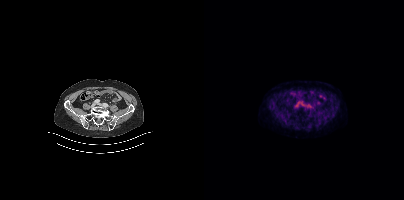
Findings: No tumor lesions annotated on this slice.
Technique: Two-panel axial: CT | PSMA PET, 18F-PSMA tracer. PET matrix 200×200, 4.1 mm in-plane voxel size.